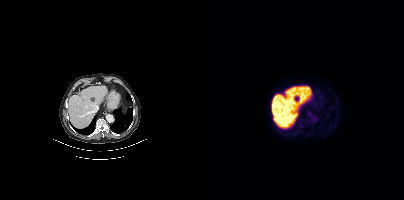
Left: CT. Right: PSMA PET, same axial level, [18F]PSMA-1007 tracer. Acquired on Siemens Biograph mCT Flow 20. No tumor lesions annotated on this slice.